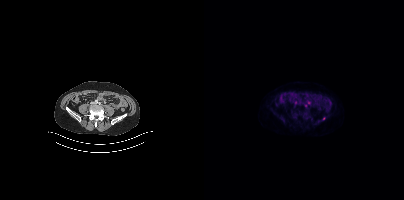
Coordinates are pixels of the whole 404×200 image, on the PET (right) panel. Small PSMA-avid focus (2 to 4 PET voxels across) near (center x, center y): (324, 118).